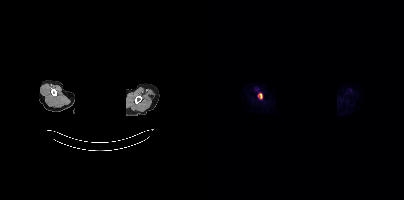
Coordinates are pixels of the whole 404×200 image, on the PET (right) panel. PSMA-avid tumor lesion bounding box (x1, y1, x2, y2): x1=258 y1=93 x2=262 y2=99.
A rectangular block over the head has been blanked out for de-identification.